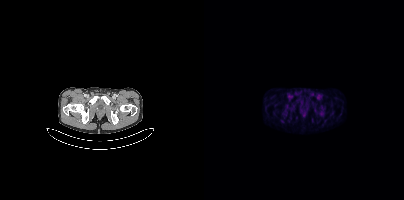
Left: CT. Right: PSMA PET, same axial level, 18F tracer. Slice 53 of 417. PET matrix 200×200, 4.1 mm in-plane voxel size. No PSMA-avid tumor lesions on this slice.